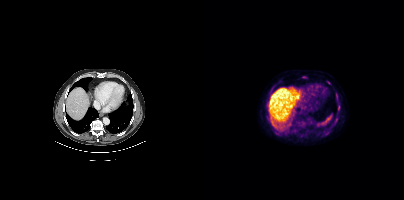
{"modality":"PSMA PET/CT","view":"axial","tracer":"18F-PSMA","image_size":[404,200],"boxes_on":"pet_panel","coord_format":"x0,y0,x1,y1","lesion_bboxes":[],"small_foci_centers":[[304,77],[328,82],[336,98],[338,106]]}